de-identification: head region blanked (face removed) | modality: PSMA PET/CT | tracer: 18F-PSMA | view: axial | PET matrix: 200×200
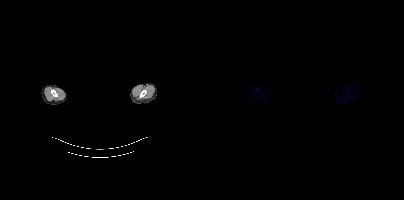
No tumor lesions annotated on this slice.